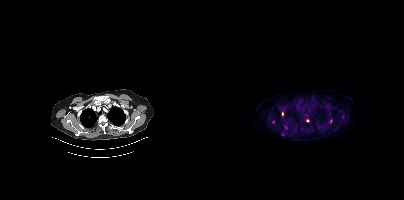
{"image_size":[404,200],"boxes_on":"pet_panel","coord_format":"x0,y0,x1,y1","lesion_bboxes":[],"small_foci_centers":[[285,127],[282,113],[307,120],[273,122],[330,121],[282,134]],"modality":"PSMA PET/CT","view":"axial","tracer":"[18F]PSMA-1007"}